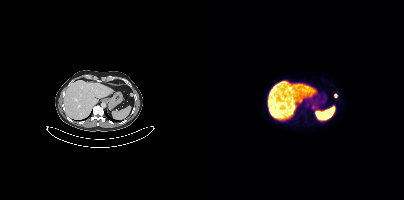
Coordinates are pixels of the whole 404×200 image, on the PET (right) panel. Small PSMA-avid foci (2 to 4 PET voxels across) near (center x, center y): (335, 95), (313, 107).